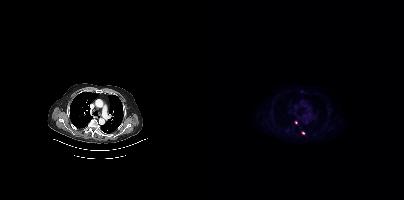
{"image_size":[404,200],"boxes_on":"pet_panel","coord_format":"x0,y0,x1,y1","lesion_bboxes":[],"small_foci_centers":[[296,122],[303,133]],"modality":"PSMA PET/CT","view":"axial","tracer":"[18F]PSMA-1007"}